Left: CT. Right: PSMA PET, same axial level, 18F tracer. Slice position z = -328 mm. PET matrix 200×200, 4.1 mm in-plane voxel size. An anonymization step blacked out a rectangle over the head in this scan.
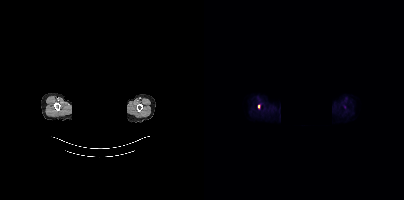
Coordinates are pixels of the whole 404×200 image, on the PET (right) panel. Small PSMA-avid focus (2 to 4 PET voxels across) near (center x, center y): (258, 106).